- Paired axial CT (left) and PSMA PET (right), 18F-PSMA tracer
- slice position z = -316 mm
- PET matrix 200×200, 4.1 mm in-plane voxel size
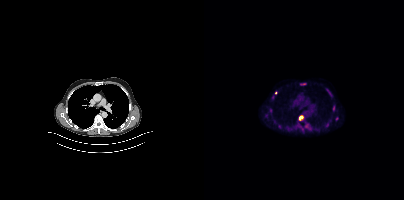
Findings: Coordinates are pixels of the whole 404×200 image, on the PET (right) panel. (showing 8 of 9 foci) PSMA-avid tumor lesion bounding boxes (x0,y0,x1,y1): [299,115,303,120]; [300,83,306,85]; [333,105,334,111]. Small PSMA-avid foci (2 to 4 PET voxels across) near (center x, center y): (336, 118); (275, 92); (327, 124); (270, 110); (273, 97).